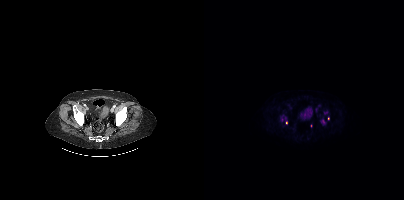
Coordinates are pixels of the whole 404×200 image, on the PET (right) panel. (showing 3 of 4 foci) Small PSMA-avid foci (2 to 4 PET voxels across) near (center x, center y): (328, 118) / (323, 121) / (286, 122).